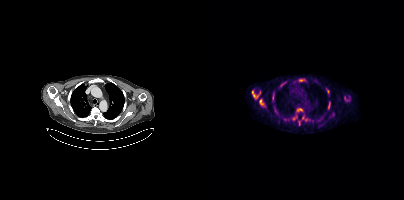
{"modality":"PSMA PET/CT","view":"axial","tracer":"[18F]PSMA-1007","image_size":[404,200],"boxes_on":"pet_panel","coord_format":"x0,y0,x1,y1","partial":true,"lesion_bboxes":[[252,91,258,98],[297,108,302,111],[299,79,304,81],[328,102,330,109],[272,94,274,100],[260,99,263,104],[327,89,329,93]],"small_foci_centers":[[280,85],[294,118],[302,117],[305,119]]}